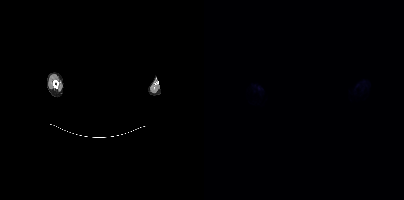
Technique: Paired axial CT (left) and PSMA PET (right), 18F tracer. acquired on Siemens Biograph mCT Flow 20. PET matrix 200×200, 4.1 mm in-plane voxel size.
Note: Facial anatomy redacted by setting a rectangular region of the head to black.
Findings: No PSMA-avid tumor lesions on this slice.